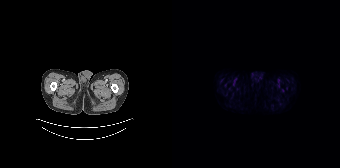
No PSMA-avid tumor lesions on this slice. Two-panel axial: CT | PSMA PET, [18F]PSMA-1007 tracer. Slice position z = -1388 mm.